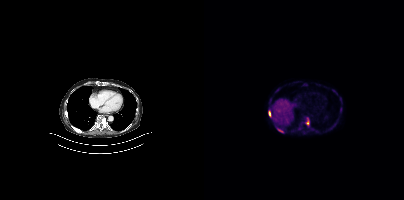
- Two-panel axial: CT | PSMA PET, [18F]PSMA-1007 tracer
Findings: Coordinates are pixels of the whole 404×200 image, on the PET (right) panel. PSMA-avid tumor lesion bounding boxes (x1, y1, x2, y2): x1=306 y1=118 x2=309 y2=125 / x1=278 y1=129 x2=283 y2=132 / x1=269 y1=111 x2=270 y2=116.